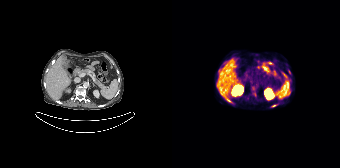
{"image_size":[340,168],"boxes_on":"pet_panel","coord_format":"x0,y0,x1,y1","partial":true,"lesion_bboxes":[[225,97,230,102],[271,104,276,107]],"small_foci_centers":[[219,69]],"modality":"PSMA PET/CT","view":"axial","tracer":"68Ga"}